Two-panel axial: CT | PSMA PET, 18F tracer. Slice 45 of 431. PET matrix 200×200, 4.1 mm in-plane voxel size.
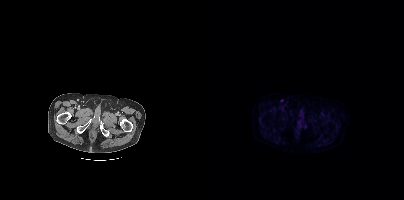
This slice has no annotated PSMA-avid lesion.